- Left: CT. Right: PSMA PET, same axial level, 68Ga-PSMA tracer
- acquired on Siemens Biograph 64-4R TruePoint
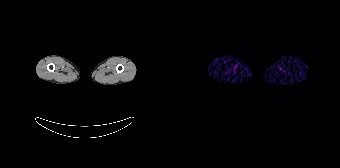
Findings: No PSMA-avid tumor lesions on this slice.